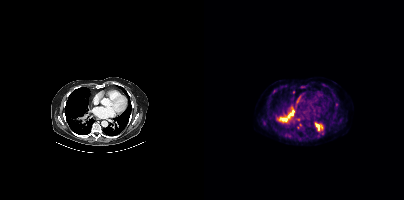
Technique: Paired axial CT (left) and PSMA PET (right), 18F tracer. slice 305 of 448. PET matrix 200×200, 4.1 mm in-plane voxel size.
Findings: Coordinates are pixels of the whole 404×200 image, on the PET (right) panel. (showing 4 of 7 foci) PSMA-avid tumor lesion bounding boxes (x0,y0,x1,y1): [277,109,294,122], [316,124,323,131], [300,86,304,88]. Small PSMA-avid focus (2 to 4 PET voxels across) near (center x, center y): (298, 119).